modality: PSMA PET/CT | tracer: 18F-PSMA | view: axial
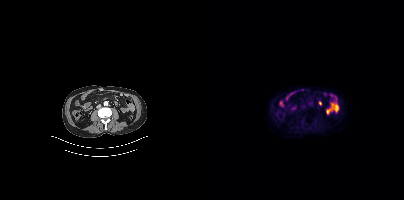
No PSMA-avid tumor lesions on this slice.